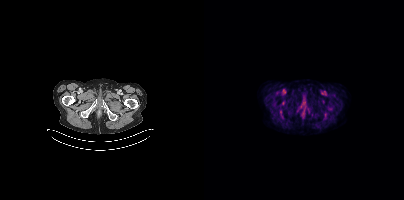
Paired axial CT (left) and PSMA PET (right), 18F tracer. No PSMA-avid tumor lesions on this slice.